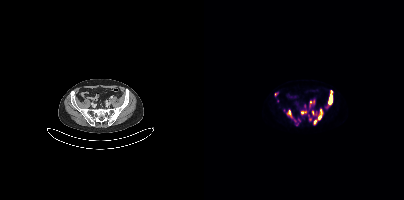
{"image_size":[404,200],"boxes_on":"pet_panel","coord_format":"x0,y0,x1,y1","partial":true,"lesion_bboxes":[[328,90,332,104],[318,109,322,119],[287,110,293,118],[301,111,306,114],[310,100,314,105]],"small_foci_centers":[[315,122],[276,94],[299,120],[310,119],[295,120]],"modality":"PSMA PET/CT","view":"axial","tracer":"[18F]PSMA-1007"}